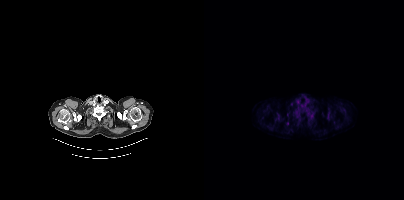
Coordinates are pixels of the whole 404×200 image, on the PET (right) panel. Small PSMA-avid focus (2 to 4 PET voxels across) near (center x, center y): (287, 123). Left: CT. Right: PSMA PET, same axial level, 18F-PSMA tracer. Acquired on Siemens Biograph mCT Flow 20. PET matrix 200×200, 4.1 mm in-plane voxel size.